- Left: CT. Right: PSMA PET, same axial level, [68Ga]Ga-PSMA-11 tracer
- acquired on Siemens Biograph mCT Flow 20
- slice position z = -1160 mm
- PET matrix 200×200, 4.1 mm in-plane voxel size
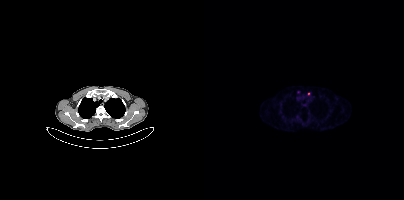
Findings: Coordinates are pixels of the whole 404×200 image, on the PET (right) panel. Small PSMA-avid focus (2 to 4 PET voxels across) near (center x, center y): (308, 93).